Any black rectangle over the head is a privacy mask, not anatomy. Paired axial CT (left) and PSMA PET (right), [18F]PSMA-1007 tracer. Slice 336 of 377. PET matrix 200×200, 4.1 mm in-plane voxel size.
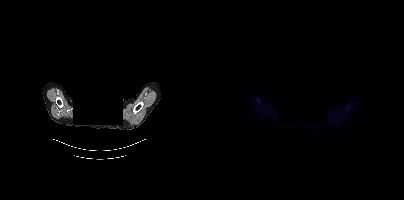
This slice has no annotated PSMA-avid lesion.